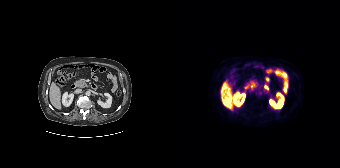
Two-panel axial: CT | PSMA PET, 18F tracer. PET matrix 168×168, 4.1 mm in-plane voxel size. No PSMA-avid tumor lesions on this slice.